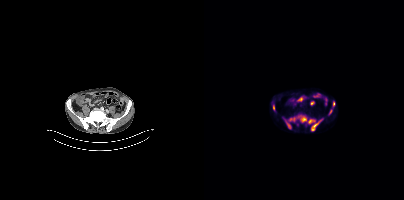
Findings: Coordinates are pixels of the whole 404×200 image, on the PET (right) panel. PSMA-avid tumor lesion bounding boxes (x1, y1, x2, y2): x1=308 y1=118 x2=323 y2=131 / x1=289 y1=115 x2=306 y2=122 / x1=286 y1=121 x2=291 y2=128 / x1=333 y1=101 x2=335 y2=106 / x1=273 y1=104 x2=275 y2=110 / x1=329 y1=109 x2=332 y2=114.
- Left: CT. Right: PSMA PET, same axial level, [18F]PSMA-1007 tracer
- acquired on Siemens Biograph mCT Flow 20
- slice 118 of 375